Paired axial CT (left) and PSMA PET (right), 18F-PSMA tracer. Acquired on GE Discovery 690. PET matrix 256×256, 2.7 mm in-plane voxel size.
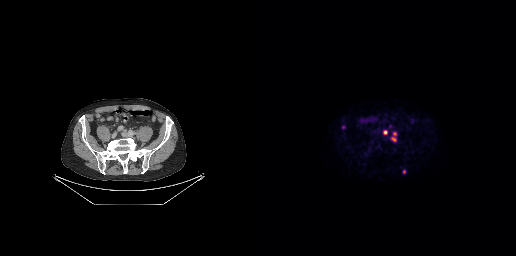
Coordinates are pixels of the whole 516×256 image, on the PET (right) panel. PSMA-avid tumor lesion bounding boxes:
| # | x0 | y0 | x1 | y1 |
|---|---|---|---|---|
| 1 | 391 | 132 | 396 | 141 |
| 2 | 383 | 130 | 387 | 134 |
| 3 | 402 | 169 | 405 | 173 |
Small PSMA-avid focus (2 to 4 PET voxels across) near (center x, center y): (343, 127).